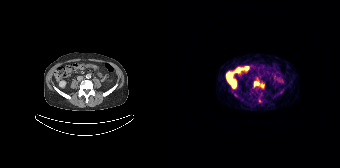
Left: CT. Right: PSMA PET, same axial level, [68Ga]Ga-PSMA-11 tracer. Slice 57 of 165. PET matrix 168×168, 4.1 mm in-plane voxel size. Coordinates are pixels of the whole 340×168 image, on the PET (right) panel. PSMA-avid tumor lesion bounding box (x0,y0,x1,y1): [254,81,263,86].